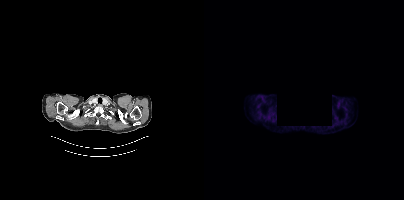
{"image_size":[404,200],"boxes_on":"pet_panel","coord_format":"x0,y0,x1,y1","psma_avid_lesions":false,"modality":"PSMA PET/CT","view":"axial","tracer":"[18F]PSMA-1007","deidentification":"rectangular block set to black"}